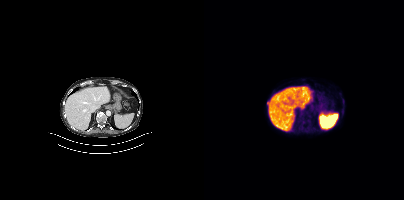
{"modality":"PSMA PET/CT","view":"axial","tracer":"18F","image_size":[404,200],"boxes_on":"pet_panel","coord_format":"x0,y0,x1,y1","partial":true,"lesion_bboxes":[[302,115,304,120]]}